Paired axial CT (left) and PSMA PET (right), [68Ga]Ga-PSMA-11 tracer. Slice 142 of 263.
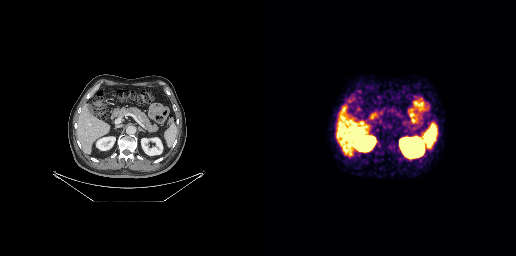
No tumor lesions annotated on this slice.